Two-panel axial: CT | PSMA PET, 18F-PSMA tracer. Acquired on Siemens Biograph mCT Flow 20. Slice 330 of 415.
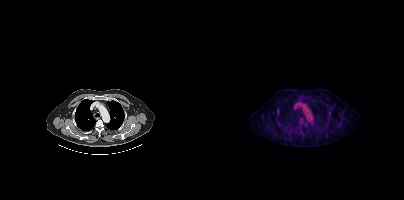
Coordinates are pixels of the whole 404×200 image, on the PET (right) panel. Small PSMA-avid focus (2 to 4 PET voxels across) near (center x, center y): (278, 110).